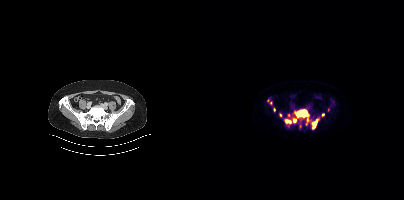
Technique: Paired axial CT (left) and PSMA PET (right), 18F-PSMA tracer. acquired on Siemens Biograph mCT Flow 20. PET matrix 200×200, 4.1 mm in-plane voxel size.
Findings: Coordinates are pixels of the whole 404×200 image, on the PET (right) panel. (showing 10 of 14 foci) PSMA-avid tumor lesion bounding boxes (x0, y0)-(x1, y1): (294, 109)-(308, 117); (312, 118)-(319, 129); (285, 119)-(291, 123); (293, 118)-(296, 122). Small PSMA-avid foci (2 to 4 PET voxels across) near (center x, center y): (323, 114); (274, 109); (280, 115); (307, 119); (270, 102); (288, 115).